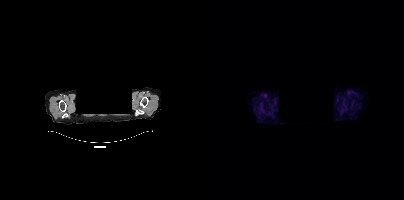
Findings: Negative for PSMA-avid disease on this slice.
- the face region was removed for patient privacy by blanking a rectangle over the head
- Paired axial CT (left) and PSMA PET (right), 18F-PSMA tracer